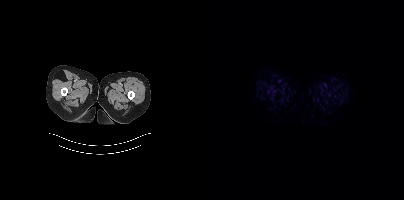
{"image_size":[404,200],"boxes_on":"pet_panel","coord_format":"x0,y0,x1,y1","psma_avid_lesions":false,"modality":"PSMA PET/CT","view":"axial","tracer":"18F"}